Privacy masking, with the pixels inside a rectangle set to black.
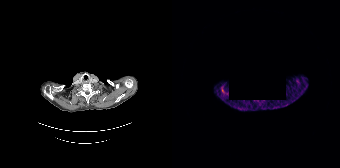
No PSMA-avid tumor lesions on this slice.